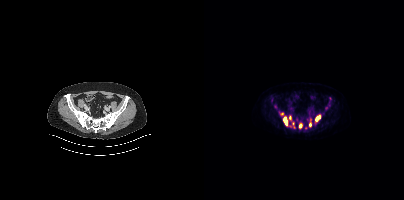
Findings: Coordinates are pixels of the whole 404×200 image, on the PET (right) panel. (showing 6 of 8 foci) PSMA-avid tumor lesion bounding boxes (x0, y0)-(x1, y1): (283, 116)-(287, 125) | (315, 115)-(320, 121) | (299, 123)-(302, 128). Small PSMA-avid foci (2 to 4 PET voxels across) near (center x, center y): (290, 117) | (310, 124) | (282, 113).
Technique: Paired axial CT (left) and PSMA PET (right), 18F tracer. slice position z = -906 mm. PET matrix 200×200, 4.1 mm in-plane voxel size.